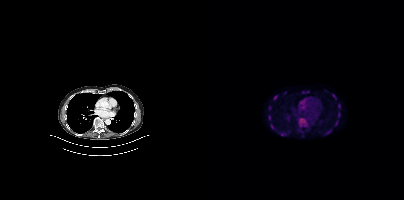
- Paired axial CT (left) and PSMA PET (right), 18F-PSMA tracer
- acquired on Siemens Biograph mCT Flow 20
- slice position z = -431 mm
- PET matrix 200×200, 4.1 mm in-plane voxel size
Findings: Coordinates are pixels of the whole 404×200 image, on the PET (right) panel. PSMA-avid tumor lesion bounding boxes (x0, y0)-(x1, y1): (338, 112)-(340, 117) / (338, 104)-(340, 108) / (274, 95)-(277, 99) / (333, 94)-(336, 99) / (270, 124)-(273, 128). Small PSMA-avid foci (2 to 4 PET voxels across) near (center x, center y): (269, 117) / (269, 107) / (337, 121).